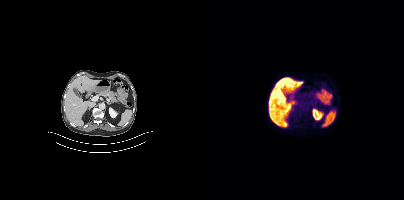
{"modality":"PSMA PET/CT","view":"axial","tracer":"[18F]PSMA-1007","image_size":[404,200],"boxes_on":"pet_panel","coord_format":"x0,y0,x1,y1","psma_avid_lesions":false}